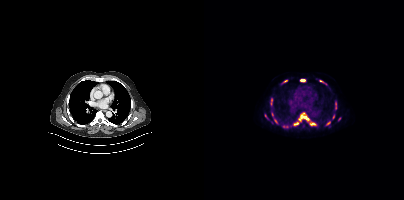
{"modality":"PSMA PET/CT","view":"axial","tracer":"18F-PSMA","image_size":[404,200],"boxes_on":"pet_panel","coord_format":"x0,y0,x1,y1","partial":true,"lesion_bboxes":[[270,98,272,105],[299,115,308,119],[300,79,304,81],[335,103,336,108],[294,122,298,125],[310,123,315,124],[319,80,323,82],[265,114,267,118]],"small_foci_centers":[[276,121],[285,81],[333,116],[272,114],[328,122]]}